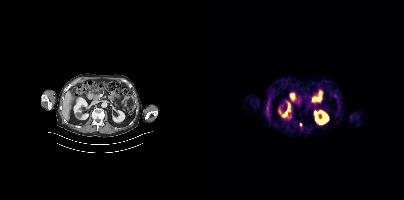
Two-panel axial: CT | PSMA PET, [18F]PSMA-1007 tracer. Slice position z = -720 mm. PET matrix 200×200, 4.1 mm in-plane voxel size. Coordinates are pixels of the whole 404×200 image, on the PET (right) panel. Small PSMA-avid focus (2 to 4 PET voxels across) near (center x, center y): (300, 124).